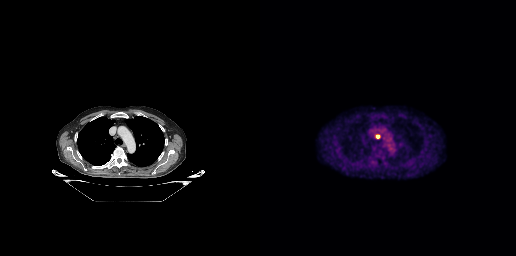
{"modality":"PSMA PET/CT","view":"axial","tracer":"18F","image_size":[516,256],"boxes_on":"pet_panel","coord_format":"x0,y0,x1,y1","lesion_bboxes":[[375,134,380,138]]}